An anonymization step blacked out a rectangle in this scan.
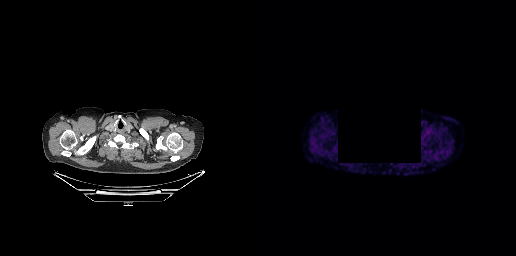
No tumor lesions annotated on this slice.